Technique: Two-panel axial: CT | PSMA PET, 18F-PSMA tracer. slice position z = -374 mm.
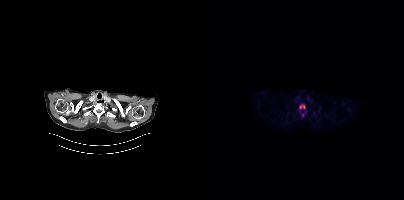
Findings: Coordinates are pixels of the whole 404×200 image, on the PET (right) panel. PSMA-avid tumor lesion bounding box (x0,y0,x1,y1): [299,104,305,108]. Small PSMA-avid focus (2 to 4 PET voxels across) near (center x, center y): (302, 114).